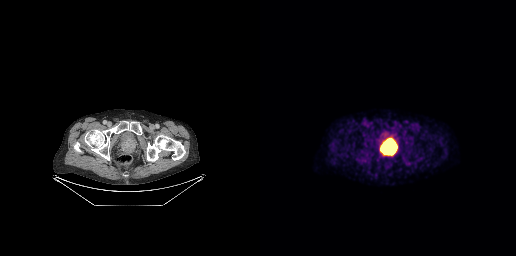
modality: PSMA PET/CT | tracer: 18F | view: axial | PET matrix: 256×256
Coordinates are pixels of the whole 516×256 image, on the PET (right) panel. PSMA-avid tumor lesion bounding box (x0, y0)-(x1, y1): (381, 140)-(395, 153).